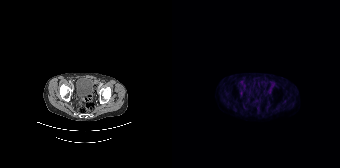
{"image_size":[340,168],"boxes_on":"pet_panel","coord_format":"x0,y0,x1,y1","psma_avid_lesions":false,"modality":"PSMA PET/CT","view":"axial","tracer":"18F"}